Paired axial CT (left) and PSMA PET (right), 18F-PSMA tracer. Slice 12 of 435.
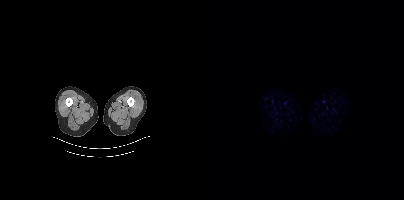
This slice has no annotated PSMA-avid lesion.